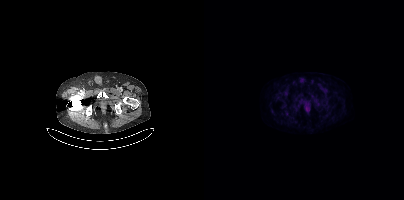
- Left: CT. Right: PSMA PET, same axial level, [18F]PSMA-1007 tracer
- slice 54 of 395
Findings: Negative for PSMA-avid disease on this slice.